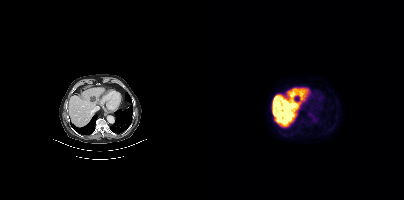
No PSMA-avid tumor lesions on this slice.